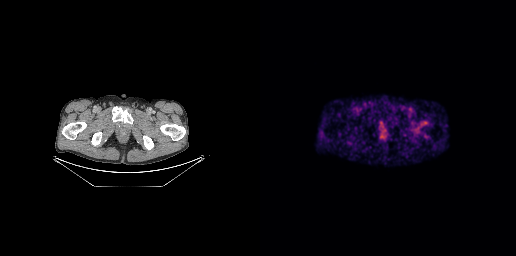
This slice has no annotated PSMA-avid lesion.